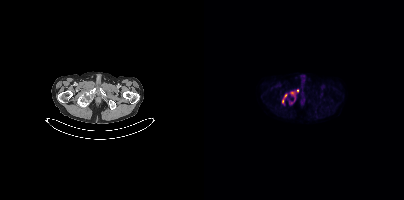
modality: PSMA PET/CT | tracer: 18F | view: axial | PET matrix: 200×200
Coordinates are pixels of the whole 404×200 image, on the PET (right) panel. PSMA-avid tumor lesion bounding boxes (x0,y0,x1,y1): [289,91,296,104], [282,94,287,103]. Small PSMA-avid focus (2 to 4 PET voxels across) near (center x, center y): (297, 90).